Left: CT. Right: PSMA PET, same axial level, 18F tracer. Slice position z = -227 mm.
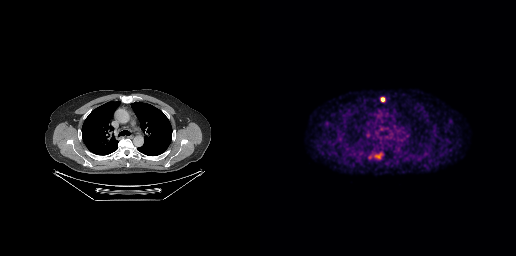
Coordinates are pixels of the whole 516×256 image, on the PET (right) panel. PSMA-avid tumor lesion bounding box (x1, y1, x2, y2): x1=381 y1=97 x2=384 y2=101.